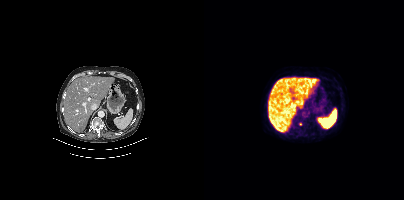
Only PSMA-avid lesion pieces thinner than 2 PET voxels on this slice (not listed).
modality: PSMA PET/CT | tracer: 18F | view: axial | PET matrix: 200×200